- Left: CT. Right: PSMA PET, same axial level, 18F tracer
- acquired on Siemens Biograph mCT Flow 20
- slice position z = -1762 mm
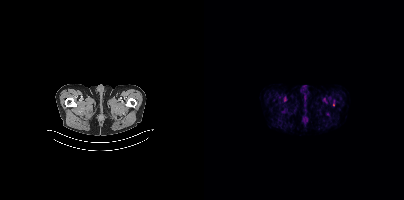
Findings: Coordinates are pixels of the whole 404×200 image, on the PET (right) panel. (showing 1 of 2 foci) Small PSMA-avid focus (2 to 4 PET voxels across) near (center x, center y): (333, 104).